modality: PSMA PET/CT | tracer: [68Ga]Ga-PSMA-11 | view: axial | PET matrix: 168×168
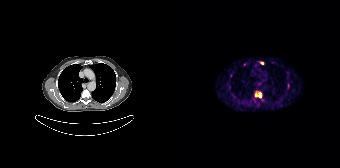
Coordinates are pixels of the whole 340×168 image, on the PET (right) panel. PSMA-avid tumor lesion bounding boxes (x0, y0)-(x1, y1): (255, 92)-(261, 98) | (287, 83)-(289, 89). Small PSMA-avid foci (2 to 4 PET voxels across) near (center x, center y): (262, 63) | (244, 64) | (287, 73) | (287, 76).